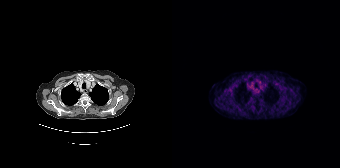
{"modality":"PSMA PET/CT","view":"axial","tracer":"68Ga","image_size":[340,168],"boxes_on":"pet_panel","coord_format":"x0,y0,x1,y1","psma_avid_lesions":false}